Technique: Paired axial CT (left) and PSMA PET (right), 18F tracer. acquired on Siemens Biograph mCT Flow 20. PET matrix 200×200, 4.1 mm in-plane voxel size.
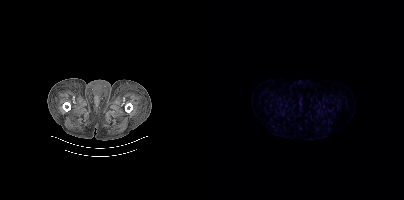
Findings: Negative for PSMA-avid disease on this slice.